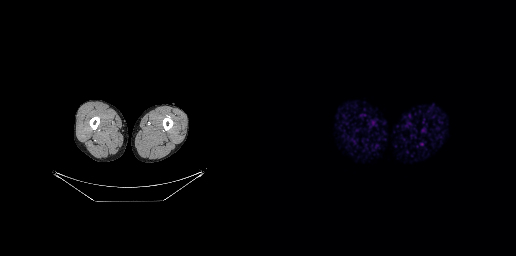
This slice has no annotated PSMA-avid lesion. Paired axial CT (left) and PSMA PET (right), 68Ga-PSMA tracer. PET matrix 256×256, 2.7 mm in-plane voxel size.